Two-panel axial: CT | PSMA PET, 18F-PSMA tracer. PET matrix 256×256, 2.7 mm in-plane voxel size. Any black rectangle over the head is a privacy mask, not anatomy.
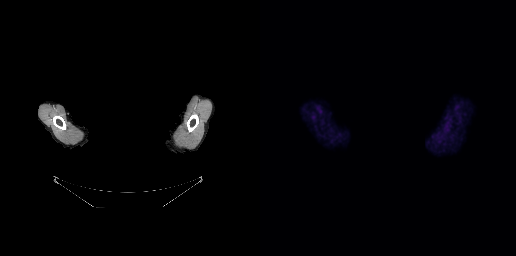
No PSMA-avid tumor lesions on this slice.